Left: CT. Right: PSMA PET, same axial level, 18F-PSMA tracer. PET matrix 200×200, 4.1 mm in-plane voxel size.
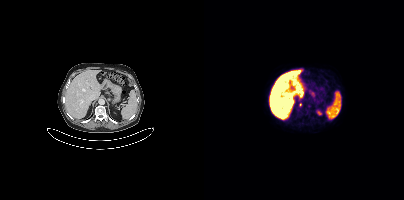
Coordinates are pixels of the whole 404×200 image, on the PET (right) panel. Small PSMA-avid foci (2 to 4 PET voxels across) near (center x, center y): (309, 105), (300, 104), (299, 110).